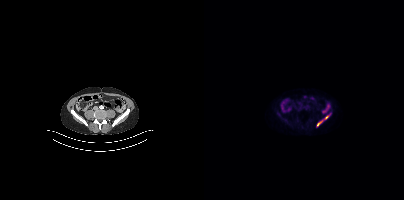
Technique: Left: CT. Right: PSMA PET, same axial level, [18F]PSMA-1007 tracer.
Findings: Coordinates are pixels of the whole 404×200 image, on the PET (right) panel. PSMA-avid tumor lesion bounding box (x0,y0,x1,y1): [317,114,330,126].